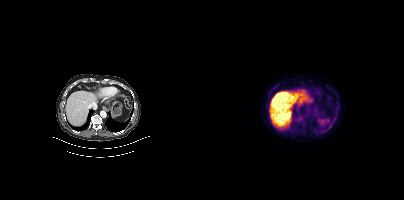
Only PSMA-avid lesion pieces thinner than 2 PET voxels on this slice (not listed).